- Two-panel axial: CT | PSMA PET, [18F]PSMA-1007 tracer
- acquired on GE Discovery 690
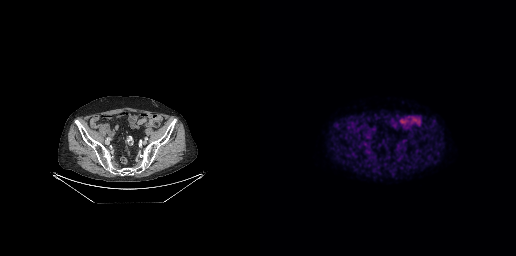
Findings: Negative for PSMA-avid disease on this slice.